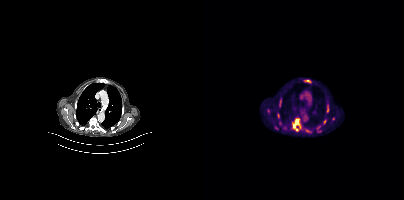
Technique: Paired axial CT (left) and PSMA PET (right), 18F tracer. slice position z = -1076 mm.
Findings: Coordinates are pixels of the whole 404×200 image, on the PET (right) panel. (showing 9 of 10 foci) PSMA-avid tumor lesion bounding boxes (x0, y0)-(x1, y1): (292, 120)-(301, 128); (274, 125)-(278, 130); (284, 125)-(287, 129); (277, 113)-(279, 118); (327, 105)-(328, 110); (279, 102)-(280, 106). Small PSMA-avid foci (2 to 4 PET voxels across) near (center x, center y): (268, 110); (311, 132); (317, 127).